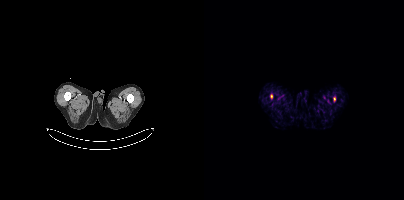
Technique: Paired axial CT (left) and PSMA PET (right), 18F tracer. slice position z = -1014 mm. PET matrix 200×200, 4.1 mm in-plane voxel size.
Findings: Coordinates are pixels of the whole 404×200 image, on the PET (right) panel. PSMA-avid tumor lesion bounding box (x0, y0)-(x1, y1): (333, 97)-(335, 101). Small PSMA-avid focus (2 to 4 PET voxels across) near (center x, center y): (271, 96).